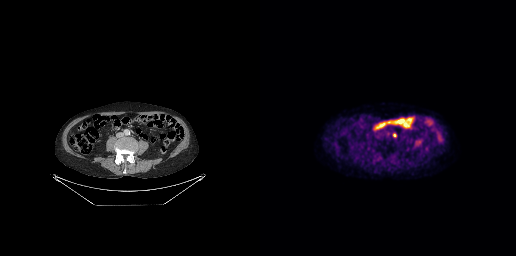
{"image_size":[516,256],"boxes_on":"pet_panel","coord_format":"x0,y0,x1,y1","lesion_bboxes":[],"small_foci_centers":[[394,135]],"modality":"PSMA PET/CT","view":"axial","tracer":"18F"}